Paired axial CT (left) and PSMA PET (right), [18F]PSMA-1007 tracer.
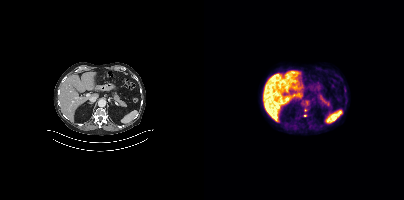
Coordinates are pixels of the whole 404×200 image, on the PET (right) panel. (showing 1 of 2 foci) Small PSMA-avid focus (2 to 4 PET voxels across) near (center x, center y): (305, 115).